Two-panel axial: CT | PSMA PET, 68Ga tracer. Slice 51 of 263. PET matrix 256×256, 2.7 mm in-plane voxel size.
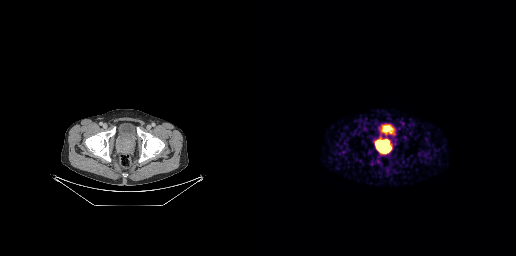
Coordinates are pixels of the whole 516×256 image, on the PET (right) panel. PSMA-avid tumor lesion bounding box (x0,y0,x1,y1): [375,139,390,151].